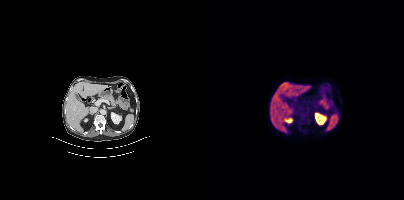
{"modality":"PSMA PET/CT","view":"axial","tracer":"18F-PSMA","image_size":[404,200],"boxes_on":"pet_panel","coord_format":"x0,y0,x1,y1","psma_avid_lesions":false}